Privacy masking over the head, with the pixels inside a rectangle set to black.
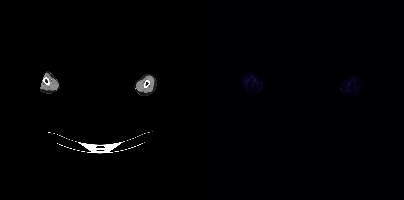
No PSMA-avid tumor lesions on this slice.